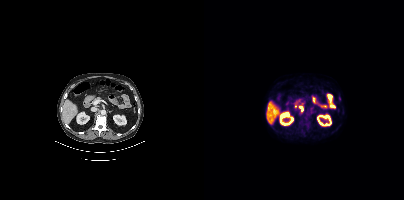
Coordinates are pixels of the whole 404×200 image, on the PET (right) panel. PSMA-avid tumor lesion bounding box (x0,y0,x1,y1): [299,106,302,111]. Paired axial CT (left) and PSMA PET (right), 18F tracer.